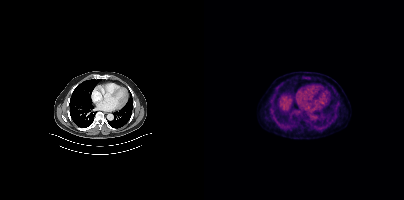
Findings: Coordinates are pixels of the whole 404×200 image, on the PET (right) panel. Small PSMA-avid focus (2 to 4 PET voxels across) near (center x, center y): (271, 110).
Technique: Paired axial CT (left) and PSMA PET (right), [18F]PSMA-1007 tracer. PET matrix 200×200, 4.1 mm in-plane voxel size.